modality: PSMA PET/CT | tracer: [68Ga]Ga-PSMA-11 | view: axial
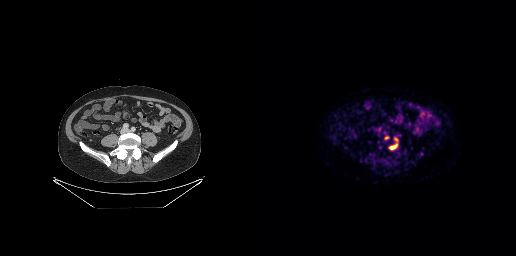
Coordinates are pixels of the whole 516×256 image, on the PET (right) panel. PSMA-avid tumor lesion bounding box (x0, y0)-(x1, y1): (390, 145)-(396, 149).